- Left: CT. Right: PSMA PET, same axial level, 18F tracer
- acquired on Siemens Biograph mCT Flow 20
- PET matrix 200×200, 4.1 mm in-plane voxel size
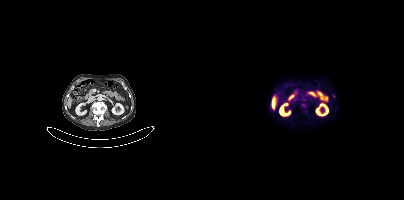
Findings: Coordinates are pixels of the whole 404×200 image, on the PET (right) panel. Small PSMA-avid foci (2 to 4 PET voxels across) near (center x, center y): (333, 96) | (303, 104).